- Paired axial CT (left) and PSMA PET (right), 18F-PSMA tracer
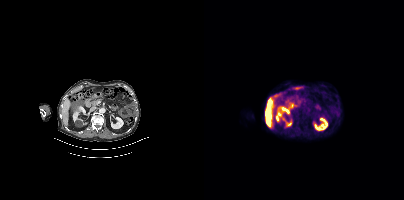
Findings: No tumor lesions annotated on this slice.